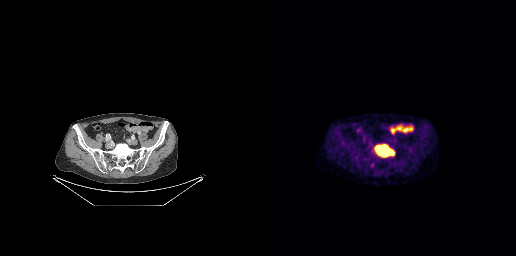
Coordinates are pixels of the whole 516×256 image, on the PET (right) panel. (showing 1 of 2 foci) PSMA-avid tumor lesion bounding box (x1, y1, x2, y2): x1=375 y1=145 x2=394 y2=156.